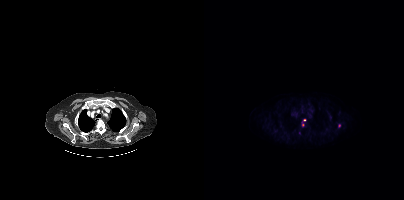
{"modality":"PSMA PET/CT","view":"axial","tracer":"18F-PSMA","image_size":[404,200],"boxes_on":"pet_panel","coord_format":"x0,y0,x1,y1","partial":true,"lesion_bboxes":[],"small_foci_centers":[[304,119]]}